- Two-panel axial: CT | PSMA PET, 18F tracer
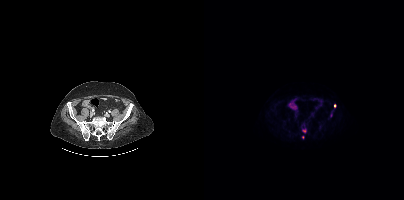
Findings: Only PSMA-avid lesion pieces thinner than 2 PET voxels on this slice (not listed).